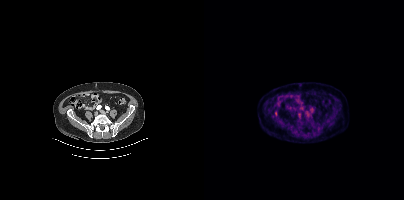
modality: PSMA PET/CT | tracer: 18F-PSMA | view: axial
Coordinates are pixels of the whole 404×200 image, on the PET (right) panel. Small PSMA-avid focus (2 to 4 PET voxels across) near (center x, center y): (276, 112).